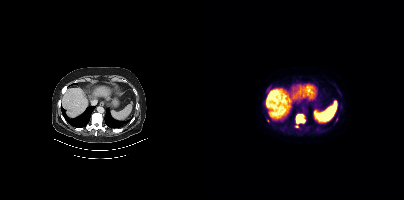
Findings: Coordinates are pixels of the whole 404×200 image, on the PET (right) panel. PSMA-avid tumor lesion bounding boxes (x1, y1, x2, y2): x1=295 y1=113 x2=305 y2=123 / x1=295 y1=125 x2=299 y2=128 / x1=337 y1=88 x2=339 y2=92. Small PSMA-avid focus (2 to 4 PET voxels across) near (center x, center y): (336, 119).
Technique: Left: CT. Right: PSMA PET, same axial level, [18F]PSMA-1007 tracer. acquired on Siemens Biograph mCT Flow 20. slice 280 of 464. PET matrix 200×200, 4.1 mm in-plane voxel size.